Two-panel axial: CT | PSMA PET, 18F-PSMA tracer. Acquired on GE Discovery 690. Slice position z = -835 mm. PET matrix 256×256, 2.7 mm in-plane voxel size.
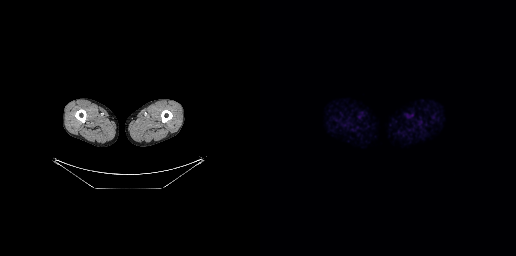
This slice has no annotated PSMA-avid lesion.